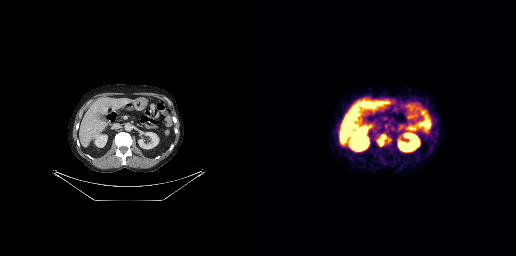
Coordinates are pixels of the whole 516×256 image, on the PET (right) panel. PSMA-avid tumor lesion bounding boxes (x0, y0)-(x1, y1): (381, 135)-(385, 139) / (380, 141)-(382, 145).